Two-panel axial: CT | PSMA PET, 18F-PSMA tracer. Slice position z = -678 mm. PET matrix 256×256, 2.7 mm in-plane voxel size.
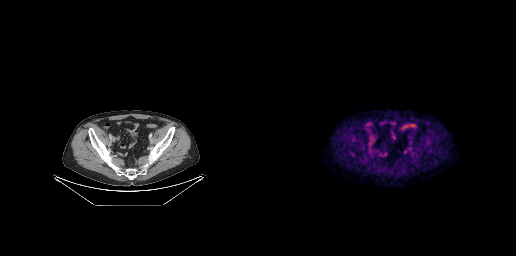
Coordinates are pixels of the whole 516×256 image, on the PET (right) panel. Small PSMA-avid focus (2 to 4 PET voxels across) near (center x, center y): (405, 151).